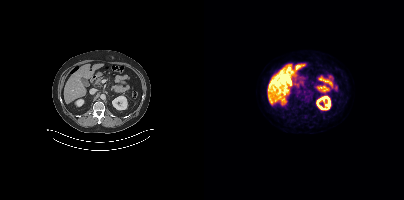
Left: CT. Right: PSMA PET, same axial level, 18F tracer. Slice position z = -443 mm. Coordinates are pixels of the whole 404×200 image, on the PET (right) panel. Small PSMA-avid focus (2 to 4 PET voxels across) near (center x, center y): (311, 96).